Technique: Left: CT. Right: PSMA PET, same axial level, [68Ga]Ga-PSMA-11 tracer. slice position z = -1166 mm.
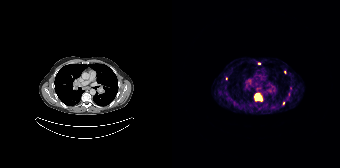
Findings: Coordinates are pixels of the whole 340×168 image, on the PET (right) panel. PSMA-avid tumor lesion bounding box (x0,y0,x1,y1): [254,93,262,101]. Small PSMA-avid foci (2 to 4 PET voxels across) near (center x, center y): (259, 63) (284, 72) (226, 78) (283, 103).